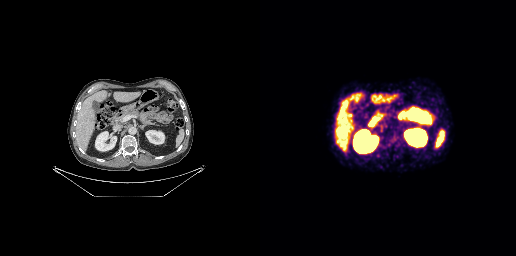
{"image_size":[516,256],"boxes_on":"pet_panel","coord_format":"x0,y0,x1,y1","psma_avid_lesions":false,"modality":"PSMA PET/CT","view":"axial","tracer":"68Ga"}